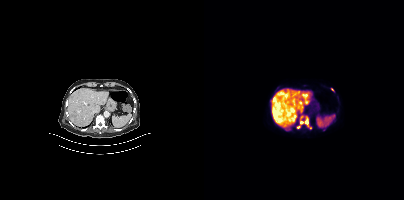
Coordinates are pixels of the whole 404×200 image, on the PET (right) panel. PSMA-avid tumor lesion bounding boxes (x0,y0,x1,y1): [305,116,311,128] [300,115,303,119]. Small PSMA-avid foci (2 to 4 PET voxels across) near (center x, center y): (301, 122) (332, 89) (298, 126).